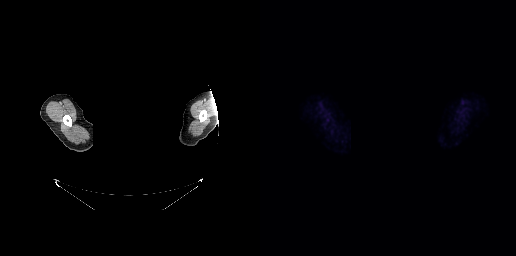
{"image_size":[516,256],"boxes_on":"pet_panel","coord_format":"x0,y0,x1,y1","psma_avid_lesions":false,"deidentification":"rectangular block over head set to black","modality":"PSMA PET/CT","view":"axial","tracer":"18F-PSMA"}